Left: CT. Right: PSMA PET, same axial level, 18F-PSMA tracer. Slice position z = -686 mm.
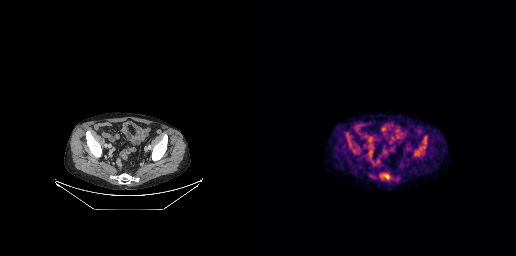
Coordinates are pixels of the whole 516×256 image, on the PET (right) panel. PSMA-avid tumor lesion bounding boxes:
| # | x0 | y0 | x1 | y1 |
|---|---|---|---|---|
| 1 | 414 | 136 | 427 | 156 |
| 2 | 380 | 173 | 389 | 179 |
| 3 | 348 | 138 | 351 | 146 |
Small PSMA-avid focus (2 to 4 PET voxels across) near (center x, center y): (354, 151).